- Left: CT. Right: PSMA PET, same axial level, 18F tracer
- PET matrix 200×200, 4.1 mm in-plane voxel size
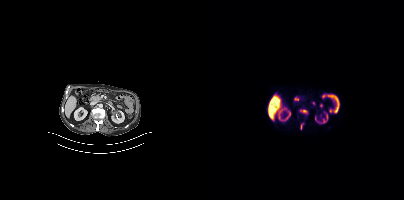
Findings: Coordinates are pixels of the whole 404×200 image, on the PET (right) panel. (showing 1 of 2 foci) Small PSMA-avid focus (2 to 4 PET voxels across) near (center x, center y): (304, 110).